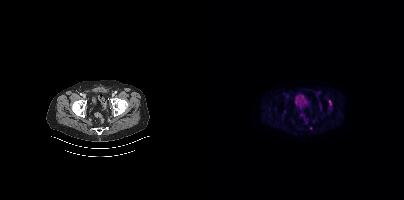
{"image_size":[404,200],"boxes_on":"pet_panel","coord_format":"x0,y0,x1,y1","lesion_bboxes":[],"small_foci_centers":[[330,102],[310,128]],"modality":"PSMA PET/CT","view":"axial","tracer":"18F-PSMA"}